Two-panel axial: CT | PSMA PET, 68Ga-PSMA tracer.
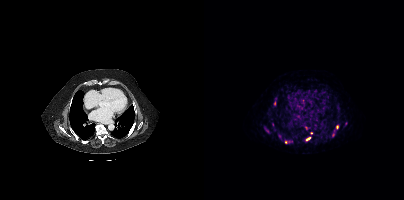
Coordinates are pixels of the whole 404×200 image, on the PET (right) panel. PSMA-avid tumor lesion bounding boxes (partial; 1 more focus not listed):
| # | x0 | y0 | x1 | y1 |
|---|---|---|---|---|
| 1 | 306 | 137 | 310 | 140 |
| 2 | 336 | 125 | 338 | 129 |
Small PSMA-avid foci (2 to 4 PET voxels across) near (center x, center y): (333, 134); (286, 142); (311, 133); (274, 103); (305, 127).